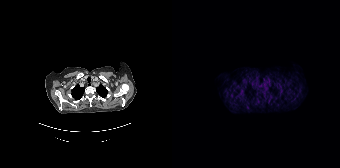
Two-panel axial: CT | PSMA PET, 68Ga tracer. Acquired on Siemens Biograph 64-4R TruePoint. Slice 160 of 195. No tumor lesions annotated on this slice.